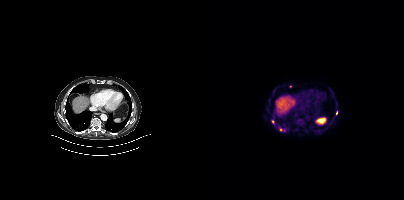
Technique: Left: CT. Right: PSMA PET, same axial level, 18F-PSMA tracer. slice position z = -546 mm.
Findings: Coordinates are pixels of the whole 404×200 image, on the PET (right) panel. PSMA-avid tumor lesion bounding box (x0,y0,x1,y1): [279,128,285,131]. Small PSMA-avid foci (2 to 4 PET voxels across) near (center x, center y): (273, 121) (336, 112) (290, 86).